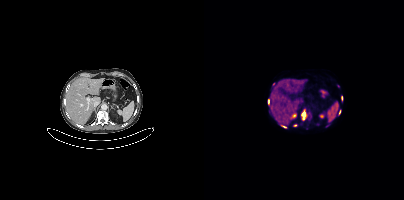
{"image_size":[404,200],"boxes_on":"pet_panel","coord_format":"x0,y0,x1,y1","partial":true,"lesion_bboxes":[[301,111,306,120],[281,125,286,127],[268,99,269,103],[339,110,340,114]],"small_foci_centers":[[338,85],[318,124]],"modality":"PSMA PET/CT","view":"axial","tracer":"18F"}